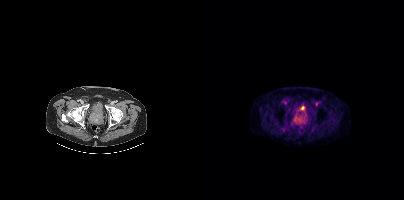
Coordinates are pixels of the whole 404×200 image, on the PET (right) panel. (showing 2 of 5 foci) Small PSMA-avid foci (2 to 4 PET voxels across) near (center x, center y): (295, 118), (301, 114). Left: CT. Right: PSMA PET, same axial level, [18F]PSMA-1007 tracer. PET matrix 200×200, 4.1 mm in-plane voxel size.